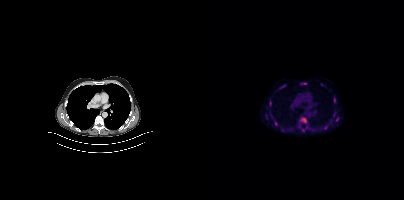
{"modality":"PSMA PET/CT","view":"axial","tracer":"[18F]PSMA-1007","image_size":[404,200],"boxes_on":"pet_panel","coord_format":"x0,y0,x1,y1","lesion_bboxes":[[300,82,306,84],[269,101,271,106],[336,117,338,121],[333,112,335,116]],"small_foci_centers":[[276,122],[330,121]]}